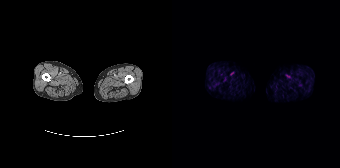
modality: PSMA PET/CT | tracer: 18F-PSMA | view: axial | PET matrix: 168×168
Negative for PSMA-avid disease on this slice.